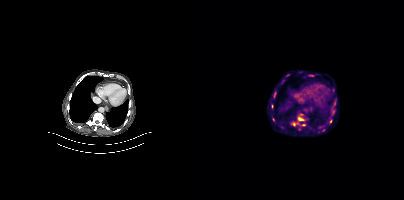
Coordinates are pixels of the whole 404×200 image, on the PET (right) panel. (showing 4 of 6 foci) PSMA-avid tumor lesion bounding boxes (x1, y1, x2, y2): x1=298 y1=117 x2=304 y2=120 | x1=331 y1=109 x2=335 y2=114. Small PSMA-avid foci (2 to 4 PET voxels across) near (center x, center y): (294, 124) | (303, 124).